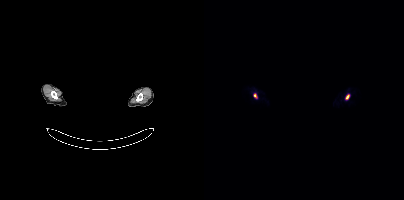
Privacy masking over the head, with the pixels inside a rectangle set to black.
Coordinates are pixels of the whole 404×200 image, on the PET (right) panel. PSMA-avid tumor lesion bounding box (x0,y0,x1,y1): [346,95,349,99]. Small PSMA-avid focus (2 to 4 PET voxels across) near (center x, center y): (255, 95).